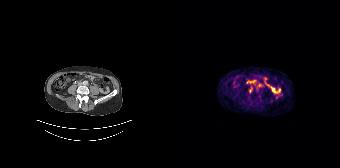
Left: CT. Right: PSMA PET, same axial level, 68Ga tracer. Acquired on Siemens Biograph 64-4R TruePoint. Slice position z = -794 mm. PET matrix 168×168, 4.1 mm in-plane voxel size. Only PSMA-avid lesion pieces thinner than 2 PET voxels on this slice (not listed).